modality: PSMA PET/CT | tracer: 18F-PSMA | view: axial
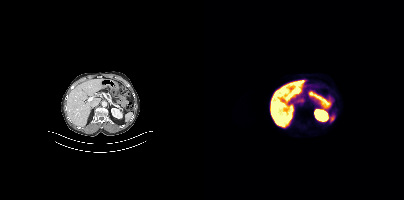
This slice has no annotated PSMA-avid lesion.